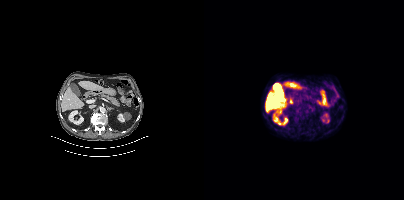
Two-panel axial: CT | PSMA PET, 18F-PSMA tracer. Negative for PSMA-avid disease on this slice.